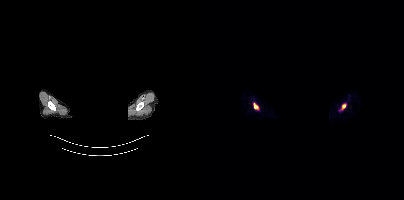
Coordinates are pixels of the whole 404×200 image, on the PET (right) panel. PSMA-avid tumor lesion bounding boxes (x0, y0)-(x1, y1): (253, 103)-(258, 109) / (339, 104)-(345, 110).
modality: PSMA PET/CT | tracer: 68Ga-PSMA | view: axial | deidentification: facial region redacted